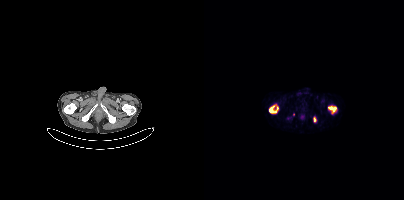
Coordinates are pixels of the whole 404×200 image, on the PET (right) panel. (showing 4 of 5 foci) PSMA-avid tumor lesion bounding boxes (x0,y0,x1,y1): [328,106,336,113], [269,106,274,112], [313,117,316,121], [275,107,278,112]. Left: CT. Right: PSMA PET, same axial level, [68Ga]Ga-PSMA-11 tracer.